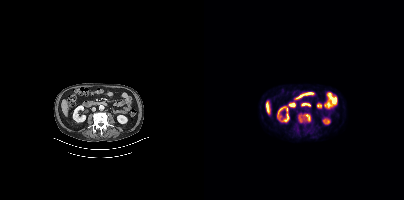
Coordinates are pixels of the whole 404×200 image, on the PET (right) panel. PSMA-avid tumor lesion bounding box (x0,y0,x1,y1): [298,113,310,122].